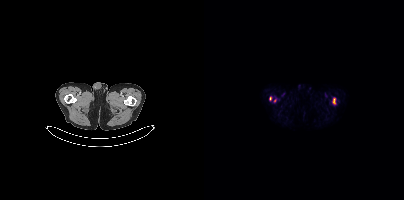
Coordinates are pixels of the whole 404×200 image, on the PET (right) panel. PSMA-avid tumor lesion bounding box (x0,y0,x1,y1): [332,97,335,104]. Small PSMA-avid foci (2 to 4 PET voxels across) near (center x, center y): (270, 98) (274, 100).